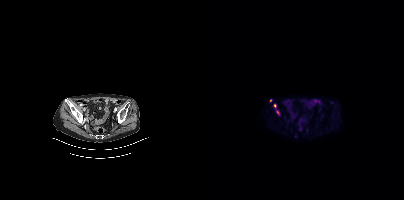
modality: PSMA PET/CT | tracer: [68Ga]Ga-PSMA-11 | view: axial
Coordinates are pixels of the whole 404×200 image, on the PET (right) panel. (showing 2 of 3 foci) Small PSMA-avid foci (2 to 4 PET voxels across) near (center x, center y): (275, 105); (270, 100).